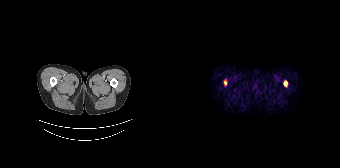
{"image_size":[340,168],"boxes_on":"pet_panel","coord_format":"x0,y0,x1,y1","lesion_bboxes":[[283,80,287,86],[224,81,226,85]],"modality":"PSMA PET/CT","view":"axial","tracer":"68Ga"}